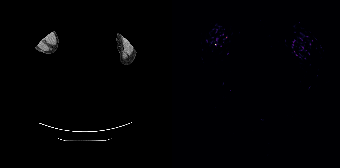
Left: CT. Right: PSMA PET, same axial level, 18F tracer. PET matrix 168×168, 4.1 mm in-plane voxel size. Privacy masking over the head, with the pixels inside a rectangle set to black. No PSMA-avid tumor lesions on this slice.